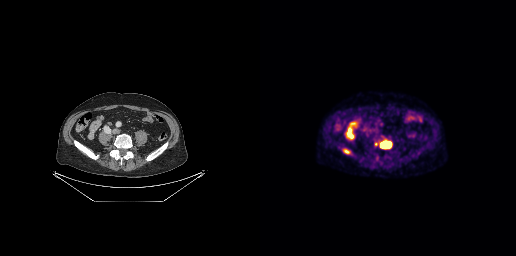
{"image_size":[516,256],"boxes_on":"pet_panel","coord_format":"x0,y0,x1,y1","lesion_bboxes":[[381,143,390,147],[343,148,349,154]],"small_foci_centers":[[375,143]],"modality":"PSMA PET/CT","view":"axial","tracer":"[18F]PSMA-1007"}